- an anonymization step blacked out a rectangle over the head in this scan
- Left: CT. Right: PSMA PET, same axial level, 18F tracer
- acquired on Siemens Biograph mCT Flow 20
- PET matrix 200×200, 4.1 mm in-plane voxel size
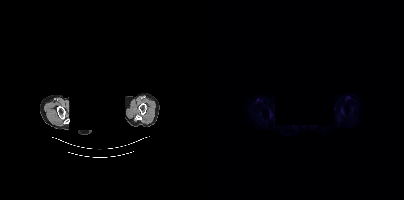
Findings: This slice has no annotated PSMA-avid lesion.